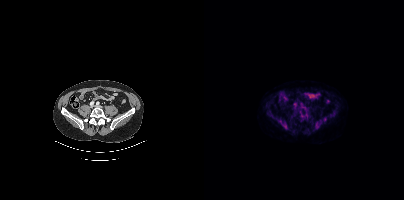
- Paired axial CT (left) and PSMA PET (right), 18F-PSMA tracer
- PET matrix 200×200, 4.1 mm in-plane voxel size
Findings: No PSMA-avid tumor lesions on this slice.